Technique: Two-panel axial: CT | PSMA PET, 18F-PSMA tracer. acquired on Siemens Biograph mCT Flow 20. slice 119 of 383. PET matrix 200×200, 4.1 mm in-plane voxel size.
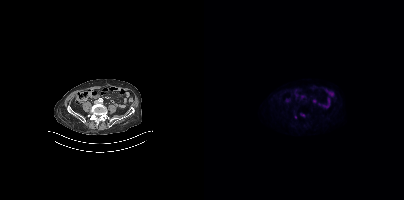
Findings: Only PSMA-avid lesion pieces thinner than 2 PET voxels on this slice (not listed).